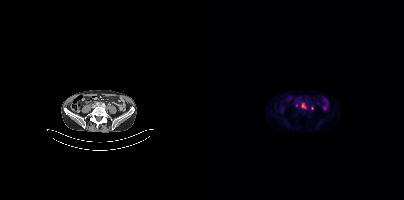
{"image_size":[404,200],"boxes_on":"pet_panel","coord_format":"x0,y0,x1,y1","lesion_bboxes":[[301,103,306,108]],"small_foci_centers":[[312,108],[296,105]],"modality":"PSMA PET/CT","view":"axial","tracer":"18F"}